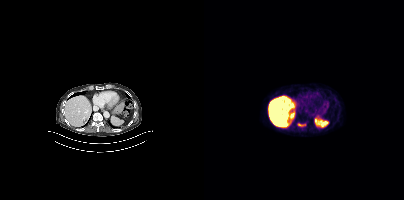
Coordinates are pixels of the whole 404×200 image, on the PET (right) panel. PSMA-avid tumor lesion bounding box (x0, y0)-(x1, y1): (297, 123)-(305, 126).